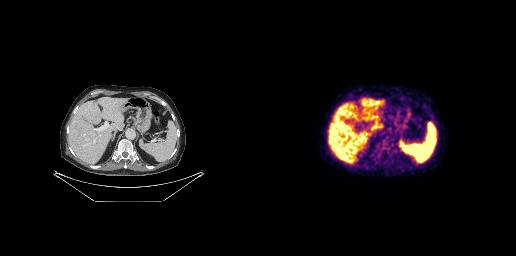
{"image_size":[516,256],"boxes_on":"pet_panel","coord_format":"x0,y0,x1,y1","psma_avid_lesions":false,"modality":"PSMA PET/CT","view":"axial","tracer":"[18F]PSMA-1007"}